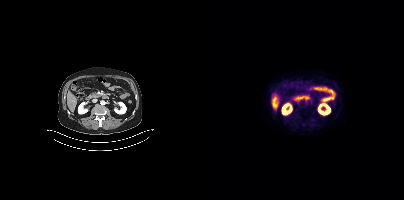
No tumor lesions annotated on this slice.